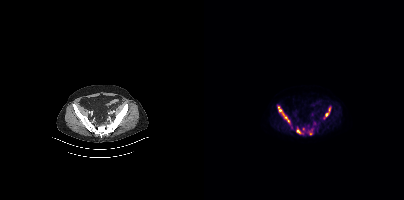
Coordinates are pixels of the whole 404×200 image, on the PET (right) panel. PSMA-avid tumor lesion bounding boxes:
| # | x0 | y0 | x1 | y1 |
|---|---|---|---|---|
| 1 | 278 | 106 | 289 | 122 |
| 2 | 324 | 107 | 330 | 118 |
| 3 | 297 | 129 | 300 | 133 |
Small PSMA-avid focus (2 to 4 PET voxels across) near (center x, center y): (310, 133).
Two-panel axial: CT | PSMA PET, [18F]PSMA-1007 tracer. Acquired on Siemens Biograph mCT Flow 20.